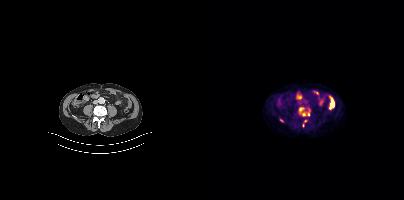
Coordinates are pixels of the whole 404×200 image, on the PET (right) panel. (showing 3 of 5 foci) PSMA-avid tumor lesion bounding box (x0,y0,x1,y1): [299,108,303,111]. Small PSMA-avid foci (2 to 4 PET voxels across) near (center x, center y): (303, 114); (308, 114).